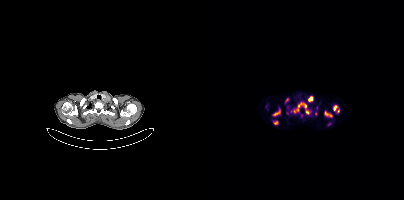
{"image_size":[404,200],"boxes_on":"pet_panel","coord_format":"x0,y0,x1,y1","partial":true,"lesion_bboxes":[[291,108,299,113],[308,96,313,101],[324,111,332,116],[273,110,280,115],[333,106,336,110],[305,110,309,114],[304,104,306,108]],"small_foci_centers":[[275,122],[316,113],[338,111],[287,100],[298,105],[301,115]],"modality":"PSMA PET/CT","view":"axial","tracer":"68Ga"}